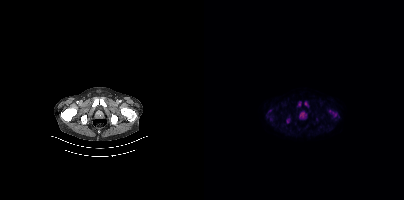
Findings: Coordinates are pixels of the whole 404×200 image, on the PET (right) panel. PSMA-avid tumor lesion bounding boxes (x0, y0)-(x1, y1): (329, 109)-(337, 117) / (300, 112)-(305, 117) / (286, 118)-(290, 123). Small PSMA-avid foci (2 to 4 PET voxels across) near (center x, center y): (306, 103) / (299, 103).
Technique: Paired axial CT (left) and PSMA PET (right), [18F]PSMA-1007 tracer.